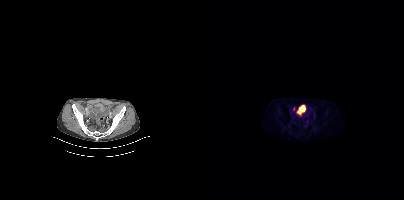
Technique: Two-panel axial: CT | PSMA PET, 18F-PSMA tracer. acquired on Siemens Biograph mCT Flow 20. PET matrix 200×200, 4.1 mm in-plane voxel size.
Findings: Coordinates are pixels of the whole 404×200 image, on the PET (right) panel. PSMA-avid tumor lesion bounding box (x1, y1, x2, y2): x1=296 y1=105 x2=305 y2=115. Small PSMA-avid focus (2 to 4 PET voxels across) near (center x, center y): (294, 108).